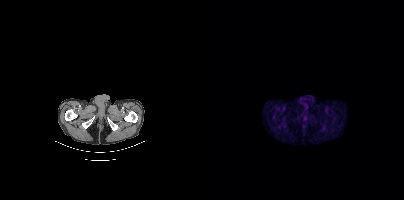
No PSMA-avid tumor lesions on this slice. Two-panel axial: CT | PSMA PET, 18F-PSMA tracer. Acquired on Siemens Biograph mCT Flow 20. Slice 27 of 403. PET matrix 200×200, 4.1 mm in-plane voxel size.